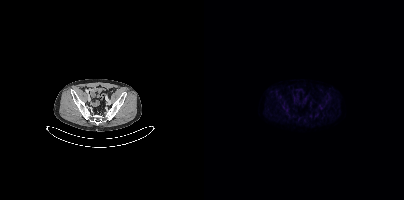
Left: CT. Right: PSMA PET, same axial level, 18F-PSMA tracer. Acquired on Siemens Biograph mCT Flow 20. Slice position z = -886 mm. No PSMA-avid tumor lesions on this slice.